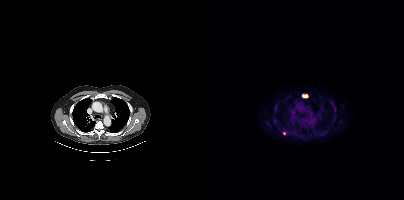
- Paired axial CT (left) and PSMA PET (right), 18F-PSMA tracer
- slice position z = -1085 mm
Findings: Coordinates are pixels of the whole 404×200 image, on the PET (right) panel. PSMA-avid tumor lesion bounding box (x1, y1, x2, y2): x1=302 y1=94 x2=308 y2=97. Small PSMA-avid focus (2 to 4 PET voxels across) near (center x, center y): (284, 133).